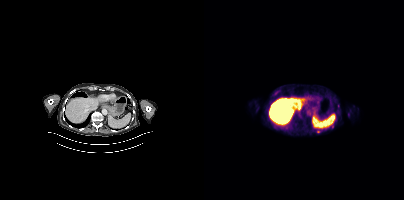
Findings: Coordinates are pixels of the whole 404×200 image, on the PET (right) panel. Small PSMA-avid focus (2 to 4 PET voxels across) near (center x, center y): (318, 131).
- Left: CT. Right: PSMA PET, same axial level, 18F-PSMA tracer
- acquired on Siemens Biograph mCT Flow 20
- PET matrix 200×200, 4.1 mm in-plane voxel size